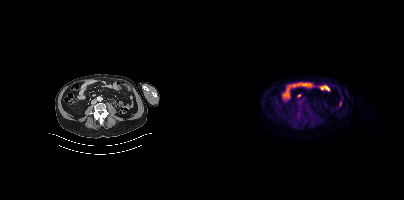
No PSMA-avid tumor lesions on this slice.
modality: PSMA PET/CT | tracer: 18F-PSMA | view: axial